modality: PSMA PET/CT | tracer: 18F-PSMA | view: axial | PET matrix: 200×200
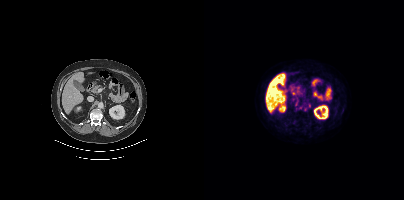
Coordinates are pixels of the whole 404×200 image, on the PET (right) panel. PSMA-avid tumor lesion bounding box (x0, y0)-(x1, y1): (295, 101)-(298, 105). Small PSMA-avid foci (2 to 4 PET voxels across) near (center x, center y): (309, 105) | (305, 109).